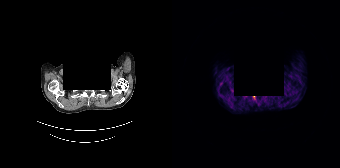
Coordinates are pixels of the whole 340×168 image, on the PET (right) panel. Small PSMA-avid focus (2 to 4 PET voxels across) near (center x, center y): (253, 97). Any black rectangle over the head is a privacy mask, not anatomy. Paired axial CT (left) and PSMA PET (right), [68Ga]Ga-PSMA-11 tracer. Acquired on Siemens Biograph 64-4R TruePoint.